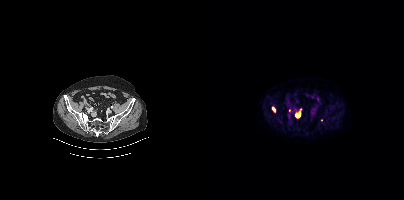
Two-panel axial: CT | PSMA PET, 18F-PSMA tracer. Acquired on Siemens Biograph mCT Flow 20. PET matrix 200×200, 4.1 mm in-plane voxel size. Coordinates are pixels of the whole 404×200 image, on the PET (right) panel. (showing 2 of 5 foci) PSMA-avid tumor lesion bounding boxes (x0,y0,x1,y1): [295,113,300,117] [272,107,275,111].